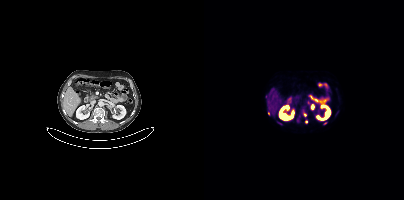
Technique: Paired axial CT (left) and PSMA PET (right), [68Ga]Ga-PSMA-11 tracer. slice position z = -1231 mm.
Findings: Coordinates are pixels of the whole 404×200 image, on the PET (right) panel. PSMA-avid tumor lesion bounding boxes (x0,y0,x1,y1): [296,118,299,122] [323,122,327,124]. Small PSMA-avid foci (2 to 4 PET voxels across) near (center x, center y): (305, 115) (268, 113) (306, 121) (278, 122).